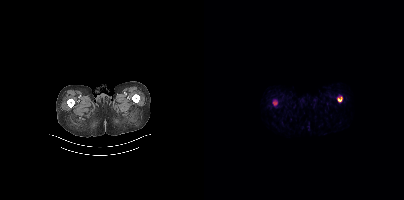
No tumor lesions annotated on this slice. Two-panel axial: CT | PSMA PET, 68Ga tracer. PET matrix 200×200, 4.1 mm in-plane voxel size.